modality: PSMA PET/CT | tracer: [18F]PSMA-1007 | view: axial
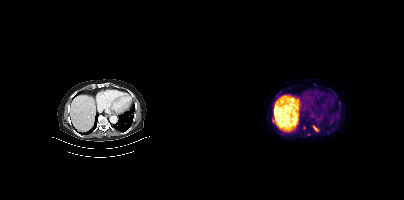
Coordinates are pixels of the whole 404×200 image, on the PET (right) panel. (showing 4 of 5 foci) PSMA-avid tumor lesion bounding boxes (x0, y0)-(x1, y1): (313, 125)-(318, 131) | (276, 94)-(279, 98). Small PSMA-avid foci (2 to 4 PET voxels across) near (center x, center y): (304, 128) | (308, 134).